Technique: Paired axial CT (left) and PSMA PET (right), 18F-PSMA tracer. acquired on Siemens Biograph mCT Flow 20.
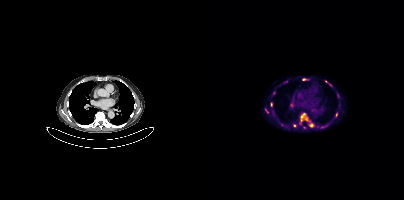
Findings: Coordinates are pixels of the whole 404×200 image, on the PET (right) panel. (showing 8 of 10 foci) PSMA-avid tumor lesion bounding boxes (x0, y0)-(x1, y1): (300, 113)-(308, 121) / (309, 123)-(313, 127). Small PSMA-avid foci (2 to 4 PET voxels across) near (center x, center y): (271, 104) / (304, 79) / (266, 110) / (336, 113) / (294, 125) / (325, 81).